Technique: Two-panel axial: CT | PSMA PET, 68Ga tracer.
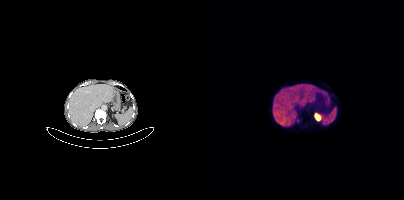
Findings: No tumor lesions annotated on this slice.